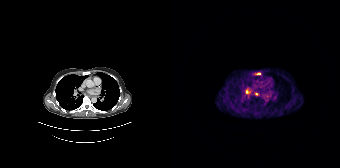
Coordinates are pixels of the whole 340×168 image, on the PET (right) panel. (showing 3 of 4 foci) PSMA-avid tumor lesion bounding box (x0, y0)-(x1, y1): (255, 72)-(260, 74). Small PSMA-avid foci (2 to 4 PET voxels across) near (center x, center y): (247, 91); (256, 93).
modality: PSMA PET/CT | tracer: 68Ga | view: axial | PET matrix: 168×168